Paired axial CT (left) and PSMA PET (right), [18F]PSMA-1007 tracer. Slice 58 of 409. PET matrix 200×200, 4.1 mm in-plane voxel size.
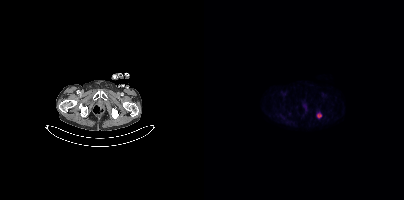
Coordinates are pixels of the whole 404×200 image, on the PET (right) panel. PSMA-avid tumor lesion bounding boxes:
| # | x0 | y0 | x1 | y1 |
|---|---|---|---|---|
| 1 | 317 | 114 | 321 | 117 |